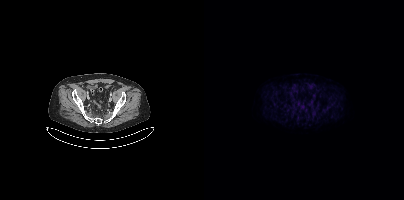
This slice has no annotated PSMA-avid lesion.